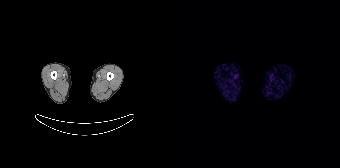
Left: CT. Right: PSMA PET, same axial level, [68Ga]Ga-PSMA-11 tracer. Acquired on Siemens Biograph 64-4R TruePoint. PET matrix 168×168, 4.1 mm in-plane voxel size. Negative for PSMA-avid disease on this slice.